Two-panel axial: CT | PSMA PET, 18F-PSMA tracer. PET matrix 256×256, 2.7 mm in-plane voxel size.
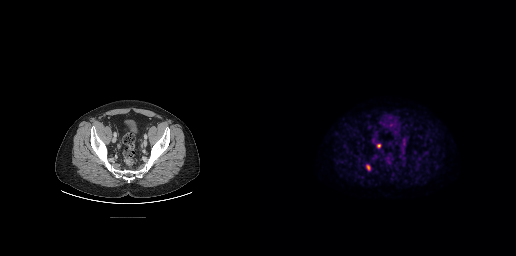
Coordinates are pixels of the whole 516×256 image, on the PET (right) panel. PSMA-avid tumor lesion bounding box (x1, y1, x2, y2): x1=366 y1=165 x2=370 y2=170. Small PSMA-avid focus (2 to 4 PET voxels across) near (center x, center y): (378, 145).